modality: PSMA PET/CT | tracer: 18F-PSMA | view: axial | PET matrix: 256×256
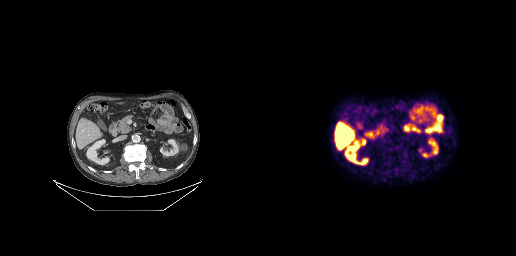
No PSMA-avid tumor lesions on this slice.